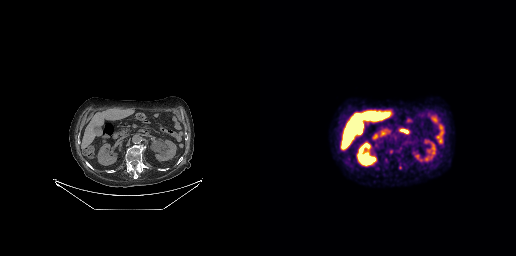
modality: PSMA PET/CT | tracer: 18F-PSMA | view: axial
Only PSMA-avid lesion pieces thinner than 2 PET voxels on this slice (not listed).